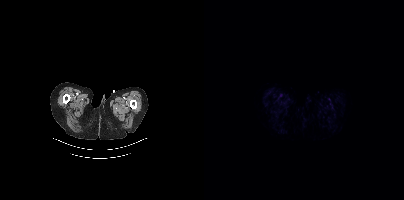
{"image_size":[404,200],"boxes_on":"pet_panel","coord_format":"x0,y0,x1,y1","psma_avid_lesions":false,"modality":"PSMA PET/CT","view":"axial","tracer":"18F"}